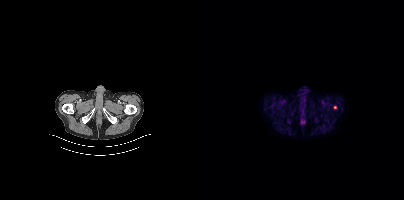
{"modality":"PSMA PET/CT","view":"axial","tracer":"18F-PSMA","image_size":[404,200],"boxes_on":"pet_panel","coord_format":"x0,y0,x1,y1","lesion_bboxes":[],"small_foci_centers":[[335,107]]}